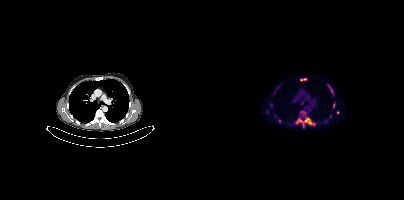
Two-panel axial: CT | PSMA PET, 18F-PSMA tracer.
Coordinates are pixels of the whole 404×200 image, on the PET (right) panel. PSMA-avid tumor lesion bounding boxes (partial; 2 more foci not listed):
| # | x0 | y0 | x1 | y1 |
|---|---|---|---|---|
| 1 | 295 | 111 | 315 | 127 |
| 2 | 300 | 78 | 306 | 80 |
| 3 | 330 | 89 | 333 | 94 |
| 4 | 333 | 103 | 335 | 108 |
Small PSMA-avid foci (2 to 4 PET voxels across) near (center x, center y): (338, 112); (279, 120); (330, 116); (271, 104).